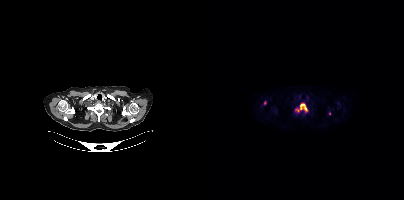
Left: CT. Right: PSMA PET, same axial level, 18F-PSMA tracer. Acquired on Siemens Biograph mCT Flow 20. Slice 331 of 395. PET matrix 200×200, 4.1 mm in-plane voxel size.
Coordinates are pixels of the whole 404×200 image, on the PET (right) panel. PSMA-avid tumor lesion bounding boxes:
| # | x0 | y0 | x1 | y1 |
|---|---|---|---|---|
| 1 | 296 | 103 | 307 | 111 |
Small PSMA-avid foci (2 to 4 PET voxels across) near (center x, center y): (264, 103); (329, 113).